Paired axial CT (left) and PSMA PET (right), [18F]PSMA-1007 tracer. PET matrix 200×200, 4.1 mm in-plane voxel size.
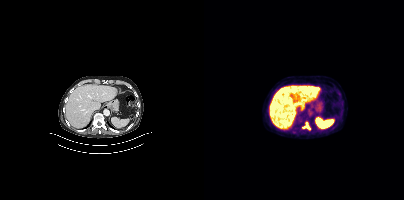
Coordinates are pixels of the whole 404×200 image, on the PET (right) panel. PSMA-avid tumor lesion bounding boxes:
| # | x0 | y0 | x1 | y1 |
|---|---|---|---|---|
| 1 | 303 | 122 | 310 | 129 |